Two-panel axial: CT | PSMA PET, 18F-PSMA tracer. Acquired on Siemens Biograph mCT Flow 20. Slice 90 of 444. PET matrix 200×200, 4.1 mm in-plane voxel size.
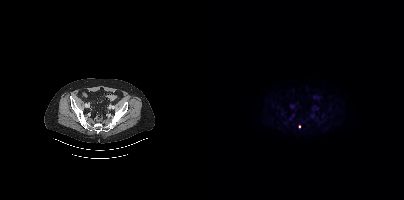
Coordinates are pixels of the whole 404×200 image, on the PET (right) panel. Small PSMA-avid focus (2 to 4 PET voxels across) near (center x, center y): (299, 126).